Left: CT. Right: PSMA PET, same axial level, 18F tracer.
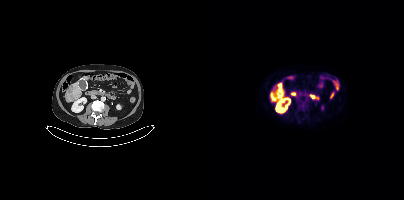
Coordinates are pixels of the whole 404×200 image, on the PET (right) panel. Small PSMA-avid focus (2 to 4 PET voxels across) near (center x, center y): (279, 84).